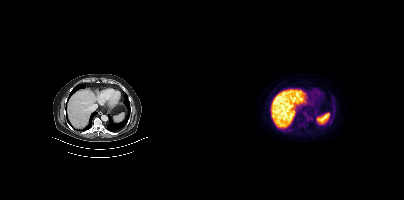
Technique: Two-panel axial: CT | PSMA PET, [18F]PSMA-1007 tracer. slice 220 of 381.
Findings: No PSMA-avid tumor lesions on this slice.